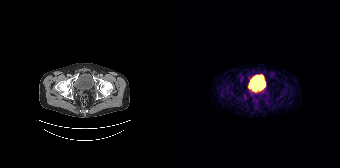
Findings: Negative for PSMA-avid disease on this slice.
Technique: Left: CT. Right: PSMA PET, same axial level, [68Ga]Ga-PSMA-11 tracer.